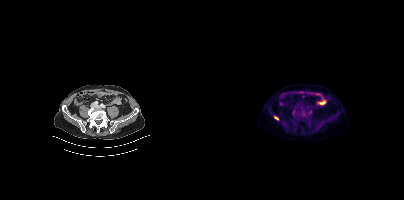
- Two-panel axial: CT | PSMA PET, 18F-PSMA tracer
- slice 154 of 442
- PET matrix 200×200, 4.1 mm in-plane voxel size
Findings: Coordinates are pixels of the whole 404×200 image, on the PET (right) panel. (showing 2 of 3 foci) PSMA-avid tumor lesion bounding box (x0, y0)-(x1, y1): (274, 116)-(278, 120). Small PSMA-avid focus (2 to 4 PET voxels across) near (center x, center y): (293, 111).